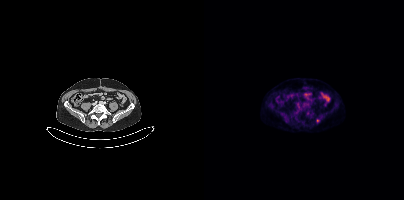
{"modality":"PSMA PET/CT","view":"axial","tracer":"18F","image_size":[404,200],"boxes_on":"pet_panel","coord_format":"x0,y0,x1,y1","lesion_bboxes":[],"small_foci_centers":[[317,120]]}